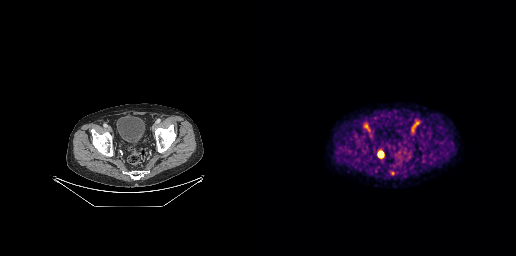
Coordinates are pixels of the whole 516×256 image, on the PET (right) panel. PSMA-avid tumor lesion bounding boxes (x0,y0,x1,y1): [378,151,383,157]; [390,171,394,175].